Two-panel axial: CT | PSMA PET, 18F tracer. Acquired on Siemens Biograph mCT Flow 20.
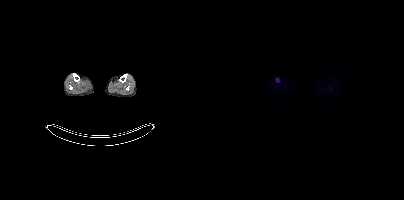
Coordinates are pixels of the whole 404×200 image, on the PET (right) panel. Small PSMA-avid focus (2 to 4 PET voxels across) near (center x, center y): (277, 79).